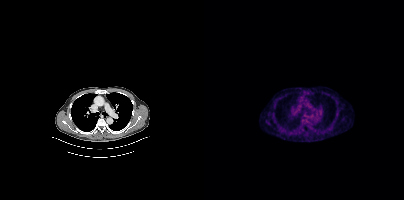
- Two-panel axial: CT | PSMA PET, [18F]PSMA-1007 tracer
- slice 318 of 448
- PET matrix 200×200, 4.1 mm in-plane voxel size
Findings: Coordinates are pixels of the whole 404×200 image, on the PET (right) panel. PSMA-avid tumor lesion bounding box (x0,y0,x1,y1): [301,118,305,122].